- Paired axial CT (left) and PSMA PET (right), [18F]PSMA-1007 tracer
- slice 277 of 409
- PET matrix 200×200, 4.1 mm in-plane voxel size
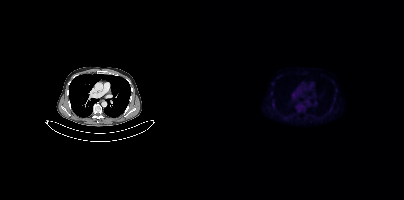
Findings: Coordinates are pixels of the whole 404×200 image, on the PET (right) panel. Small PSMA-avid focus (2 to 4 PET voxels across) near (center x, center y): (299, 110).